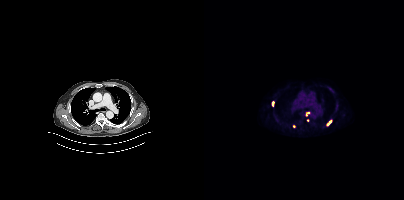
{"modality":"PSMA PET/CT","view":"axial","tracer":"[18F]PSMA-1007","image_size":[404,200],"boxes_on":"pet_panel","coord_format":"x0,y0,x1,y1","partial":true,"lesion_bboxes":[[326,120,332,126]],"small_foci_centers":[[272,103],[307,113]]}